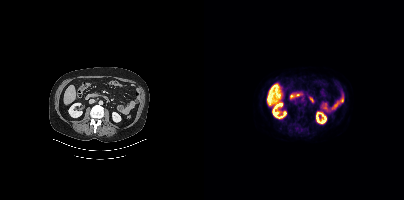
This slice has no annotated PSMA-avid lesion.